Two-panel axial: CT | PSMA PET, 18F tracer.
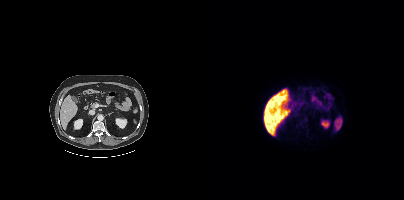
No tumor lesions annotated on this slice.